- Paired axial CT (left) and PSMA PET (right), 18F tracer
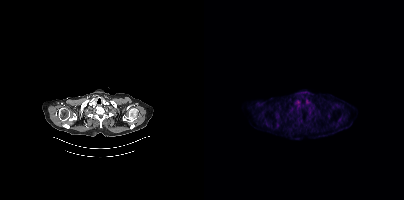
Findings: No tumor lesions annotated on this slice.